Technique: Paired axial CT (left) and PSMA PET (right), [68Ga]Ga-PSMA-11 tracer. slice position z = -730 mm.
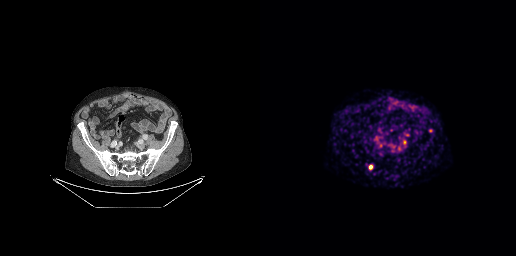
Findings: Coordinates are pixels of the whole 516×256 image, on the PET (right) panel. PSMA-avid tumor lesion bounding boxes (x1, y1, x2, y2): x1=368 y1=164 x2=372 y2=169; x1=403 y1=140 x2=406 y2=144. Small PSMA-avid foci (2 to 4 PET voxels across) near (center x, center y): (430, 130); (380, 145).